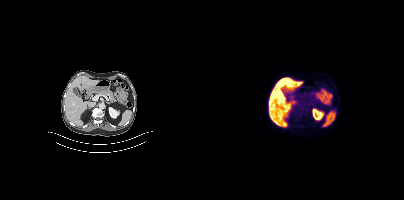
Findings: This slice has no annotated PSMA-avid lesion.
Technique: Two-panel axial: CT | PSMA PET, 18F tracer. PET matrix 200×200, 4.1 mm in-plane voxel size.